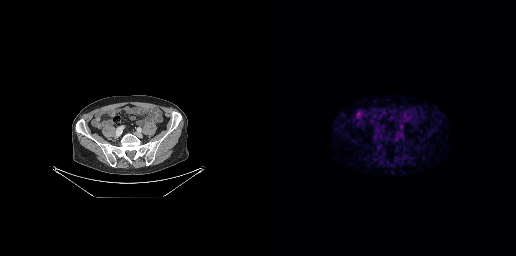
This slice has no annotated PSMA-avid lesion.